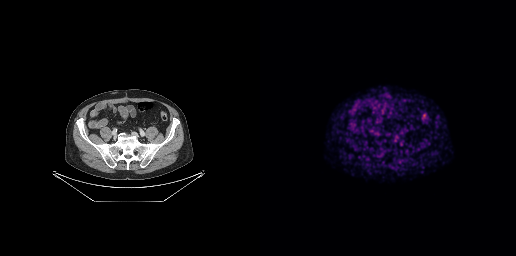
{"modality":"PSMA PET/CT","view":"axial","tracer":"68Ga-PSMA","image_size":[516,256],"boxes_on":"pet_panel","coord_format":"x0,y0,x1,y1","psma_avid_lesions":false}